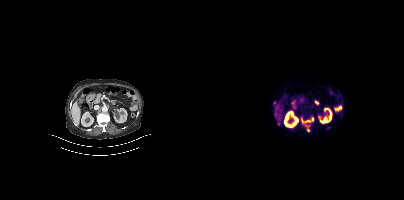
- Paired axial CT (left) and PSMA PET (right), 68Ga-PSMA tracer
- acquired on Siemens Biograph mCT Flow 20
- PET matrix 200×200, 4.1 mm in-plane voxel size
Findings: Coordinates are pixels of the whole 404×200 image, on the PET (right) panel. (showing 4 of 5 foci) PSMA-avid tumor lesion bounding boxes (x0,y0,x1,y1): [301,118,313,122]; [305,124,309,131]; [277,121,280,125]. Small PSMA-avid focus (2 to 4 PET voxels across) near (center x, center y): (274, 102).